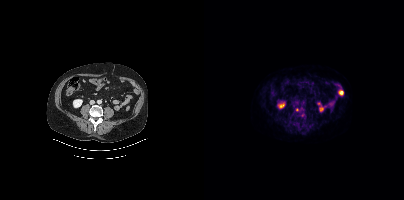
Coordinates are pixels of the whole 404×200 image, on the PET (right) panel. Small PSMA-avid focus (2 to 4 PET voxels across) near (center x, center y): (296, 109).
modality: PSMA PET/CT | tracer: 18F-PSMA | view: axial | PET matrix: 200×200